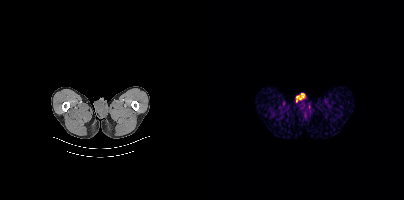
This slice has no annotated PSMA-avid lesion. Left: CT. Right: PSMA PET, same axial level, [18F]PSMA-1007 tracer. Slice position z = -654 mm.